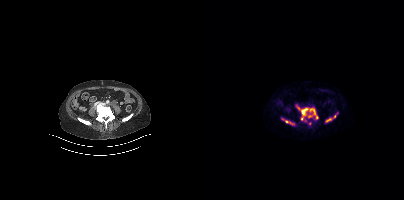
{"modality":"PSMA PET/CT","view":"axial","tracer":"68Ga-PSMA","image_size":[404,200],"boxes_on":"pet_panel","coord_format":"x0,y0,x1,y1","lesion_bboxes":[[297,105,318,121],[285,120,294,125],[325,115,335,122]],"small_foci_centers":[[310,123],[282,118]]}